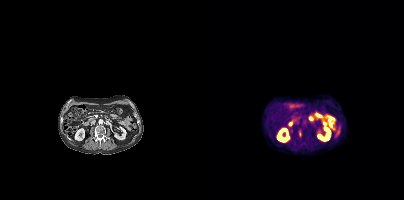
Findings: Coordinates are pixels of the whole 404×200 image, on the PET (right) panel. PSMA-avid tumor lesion bounding box (x1, y1, x2, y2): x1=299 y1=130 x2=301 y2=136.
- Paired axial CT (left) and PSMA PET (right), 18F tracer
- acquired on Siemens Biograph mCT Flow 20
- slice 181 of 389